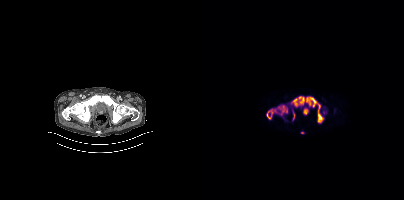
Coordinates are pixels of the whole 404×200 image, on the PET (right) panel. PSMA-avid tumor lesion bounding boxes (x0, y0)-(x1, y1): (266, 105)-(287, 119) | (292, 96)-(304, 106) | (306, 97)-(316, 106) | (318, 104)-(323, 122) | (293, 114)-(294, 119). Small PSMA-avid focus (2 to 4 PET voxels across) near (center x, center y): (302, 132).